Paired axial CT (left) and PSMA PET (right), 68Ga-PSMA tracer.
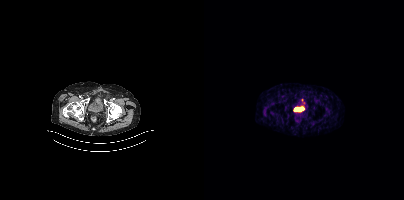
This slice has no annotated PSMA-avid lesion.